Left: CT. Right: PSMA PET, same axial level, 18F tracer. Slice 182 of 401. PET matrix 200×200, 4.1 mm in-plane voxel size.
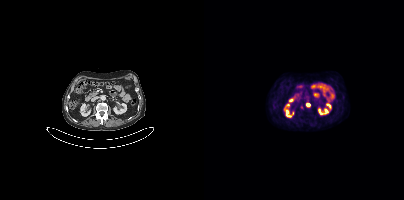
Coordinates are pixels of the whole 404×200 image, on the PET (right) panel. Small PSMA-avid focus (2 to 4 PET voxels across) near (center x, center y): (308, 104).